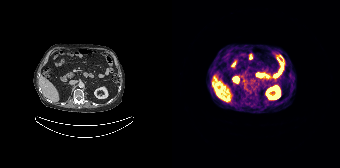
No PSMA-avid tumor lesions on this slice.